Left: CT. Right: PSMA PET, same axial level, [18F]PSMA-1007 tracer. Slice position z = -1484 mm. PET matrix 200×200, 4.1 mm in-plane voxel size.
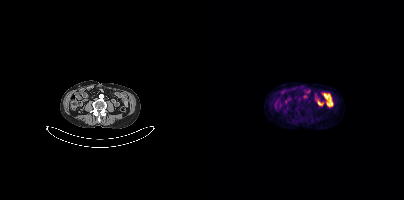
This slice has no annotated PSMA-avid lesion.